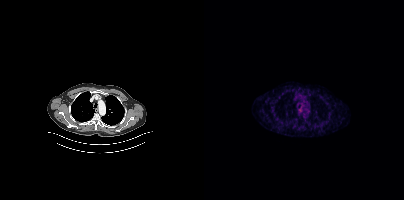
{"modality":"PSMA PET/CT","view":"axial","tracer":"[68Ga]Ga-PSMA-11","image_size":[404,200],"boxes_on":"pet_panel","coord_format":"x0,y0,x1,y1","psma_avid_lesions":false}